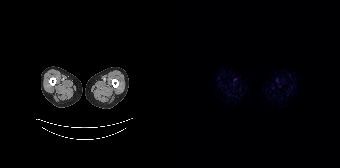
Technique: Paired axial CT (left) and PSMA PET (right), [18F]PSMA-1007 tracer. slice 5 of 165. PET matrix 168×168, 4.1 mm in-plane voxel size.
Findings: No tumor lesions annotated on this slice.